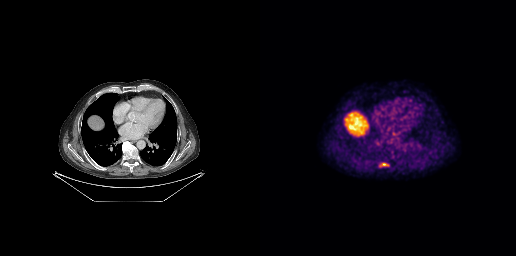
modality: PSMA PET/CT | tracer: [18F]PSMA-1007 | view: axial
Only PSMA-avid lesion pieces thinner than 2 PET voxels on this slice (not listed).